Left: CT. Right: PSMA PET, same axial level, 68Ga tracer. Acquired on Siemens Biograph 64-4R TruePoint. PET matrix 168×168, 4.1 mm in-plane voxel size.
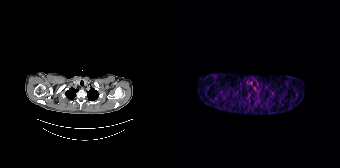
No PSMA-avid tumor lesions on this slice.